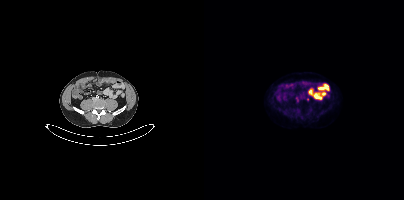
Only PSMA-avid lesion pieces thinner than 2 PET voxels on this slice (not listed).